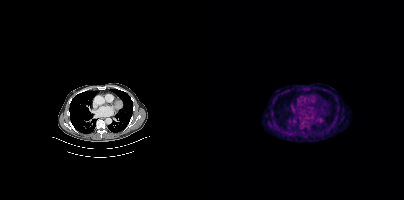
Left: CT. Right: PSMA PET, same axial level, 18F-PSMA tracer. Slice 297 of 448.
Coordinates are pixels of the whole 404×200 image, on the PET (right) panel. PSMA-avid tumor lesion bounding boxes:
| # | x0 | y0 | x1 | y1 |
|---|---|---|---|---|
| 1 | 299 | 117 | 305 | 124 |